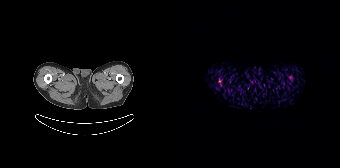
Coordinates are pixels of the whole 340×168 image, on the PET (right) panel. (showing 1 of 2 foci) PSMA-avid tumor lesion bounding box (x0, y0)-(x1, y1): (219, 79)-(220, 83).